modality: PSMA PET/CT | tracer: 18F | view: axial
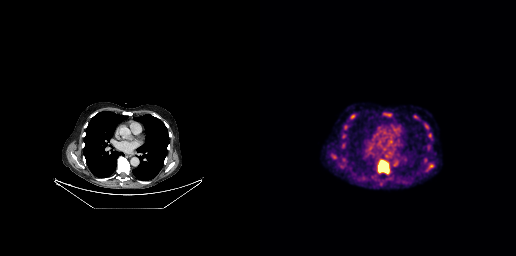
Coordinates are pixels of the whole 516×256 image, on the PET (right) panel. (showing 4 of 5 foci) PSMA-avid tumor lesion bounding boxes (x0, y0)-(x1, y1): (378, 160)-(389, 173) / (332, 155)-(336, 158). Small PSMA-avid foci (2 to 4 PET voxels across) near (center x, center y): (343, 136) / (343, 145).